Two-panel axial: CT | PSMA PET, 18F-PSMA tracer. Slice position z = -229 mm.
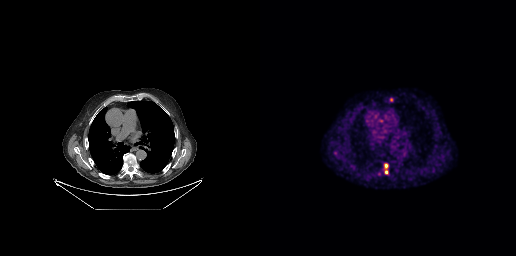
Coordinates are pixels of the whole 516×256 image, on the PET (right) panel. PSMA-avid tumor lesion bounding box (x0, y0)-(x1, y1): (384, 163)-(388, 168). Small PSMA-avid focus (2 to 4 PET voxels across) near (center x, center y): (386, 171).